Two-panel axial: CT | PSMA PET, [68Ga]Ga-PSMA-11 tracer. Slice 221 of 263. PET matrix 256×256, 2.7 mm in-plane voxel size.
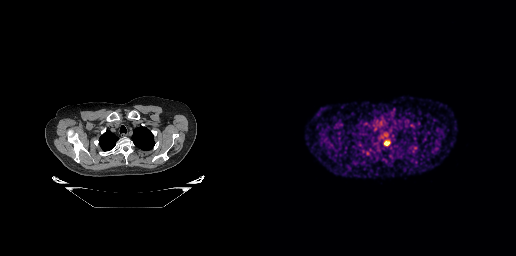
Coordinates are pixels of the whole 516×256 image, on the PET (right) panel. PSMA-avid tumor lesion bounding box (x1, y1, x2, y2): x1=384 y1=141 x2=389 y2=145.